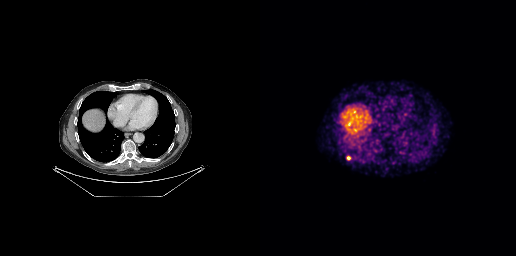
Findings: Coordinates are pixels of the whole 516×256 image, on the PET (right) panel. PSMA-avid tumor lesion bounding box (x0,y0,x1,y1): [347,156,350,160].
- Two-panel axial: CT | PSMA PET, 68Ga tracer
- slice 195 of 299
- PET matrix 256×256, 2.7 mm in-plane voxel size